Left: CT. Right: PSMA PET, same axial level, [18F]PSMA-1007 tracer. Slice 132 of 299. PET matrix 256×256, 2.7 mm in-plane voxel size.
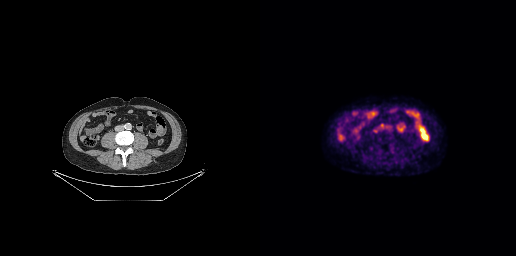
Coordinates are pixels of the whole 516×256 image, on the PET (right) panel. Small PSMA-avid focus (2 to 4 PET voxels across) near (center x, center y): (381, 124).